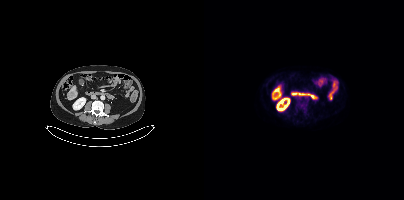
modality: PSMA PET/CT | tracer: 18F-PSMA | view: axial
This slice has no annotated PSMA-avid lesion.